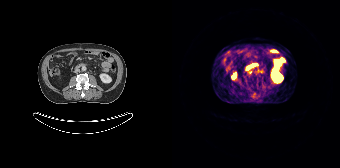
{"modality":"PSMA PET/CT","view":"axial","tracer":"[68Ga]Ga-PSMA-11","image_size":[340,168],"boxes_on":"pet_panel","coord_format":"x0,y0,x1,y1","psma_avid_lesions":false}